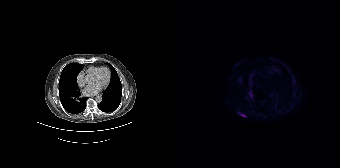
{"modality":"PSMA PET/CT","view":"axial","tracer":"[18F]PSMA-1007","image_size":[340,168],"boxes_on":"pet_panel","coord_format":"x0,y0,x1,y1","partial":true,"lesion_bboxes":[]}